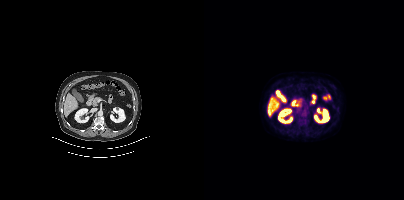
No PSMA-avid tumor lesions on this slice.